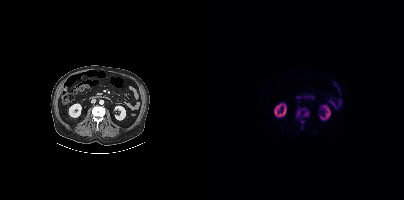
Findings: Coordinates are pixels of the whole 404×200 image, on the PET (right) panel. PSMA-avid tumor lesion bounding box (x0,y0,x1,y1): [296,108,309,116]. Small PSMA-avid focus (2 to 4 PET voxels across) near (center x, center y): (302, 121).
Technique: Two-panel axial: CT | PSMA PET, 18F-PSMA tracer. PET matrix 200×200, 4.1 mm in-plane voxel size.